modality: PSMA PET/CT | tracer: 68Ga | view: axial
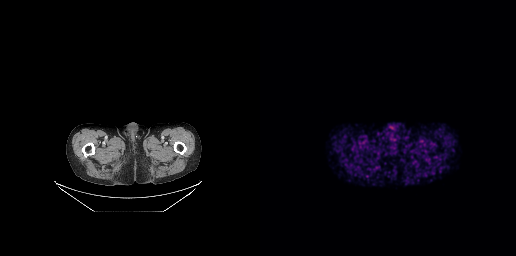
This slice has no annotated PSMA-avid lesion.